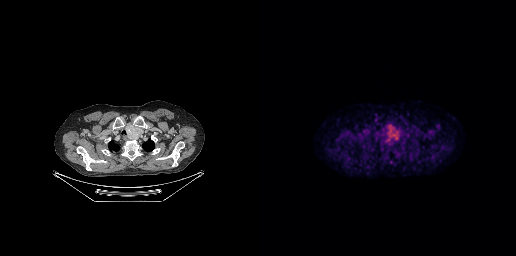
{"modality":"PSMA PET/CT","view":"axial","tracer":"18F","image_size":[516,256],"boxes_on":"pet_panel","coord_format":"x0,y0,x1,y1","lesion_bboxes":[[387,125,399,140]]}